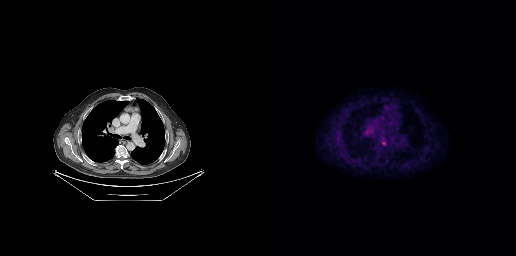
Technique: Paired axial CT (left) and PSMA PET (right), 18F tracer. acquired on GE Discovery 690. slice position z = -217 mm. PET matrix 256×256, 2.7 mm in-plane voxel size.
Findings: Coordinates are pixels of the whole 516×256 image, on the PET (right) panel. PSMA-avid tumor lesion bounding box (x0, y0)-(x1, y1): (382, 141)-(385, 145).